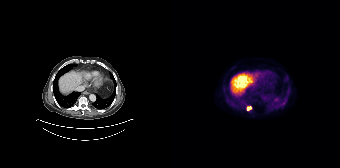
Left: CT. Right: PSMA PET, same axial level, 18F-PSMA tracer. Acquired on Siemens Biograph 64-4R TruePoint. Slice 104 of 165. PET matrix 168×168, 4.1 mm in-plane voxel size. Coordinates are pixels of the whole 340×168 image, on the PET (right) panel. PSMA-avid tumor lesion bounding box (x0,y0,x1,y1): [246,106,252,110].